- Two-panel axial: CT | PSMA PET, 18F-PSMA tracer
- acquired on GE Discovery 690
- slice 142 of 263
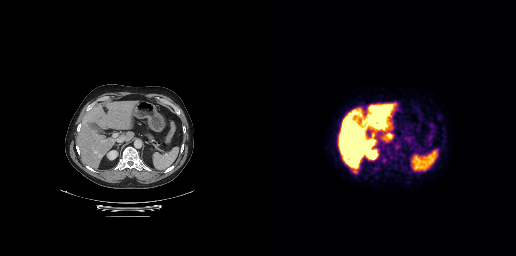
Findings: Coordinates are pixels of the whole 516×256 image, on the PET (right) panel. PSMA-avid tumor lesion bounding box (x1, y1, x2, y2): x1=353 y1=170 x2=357 y2=173.